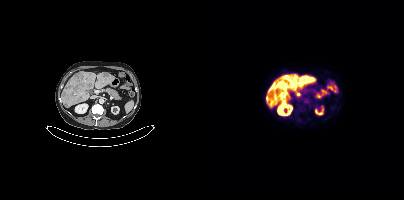
Paired axial CT (left) and PSMA PET (right), 18F-PSMA tracer. Acquired on Siemens Biograph mCT Flow 20. Slice 205 of 431.
Coordinates are pixels of the whole 404×200 image, on the PET (right) panel. PSMA-avid tumor lesion bounding boxes:
| # | x0 | y0 | x1 | y1 |
|---|---|---|---|---|
| 1 | 302 | 76 | 307 | 81 |
| 2 | 291 | 80 | 295 | 84 |
| 3 | 277 | 82 | 281 | 85 |
Small PSMA-avid foci (2 to 4 PET voxels across) near (center x, center y): (285, 78); (298, 94).